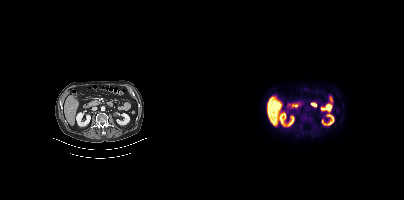
No tumor lesions annotated on this slice. Paired axial CT (left) and PSMA PET (right), 18F tracer. Slice 178 of 429.